- Two-panel axial: CT | PSMA PET, 18F tracer
- acquired on Siemens Biograph mCT Flow 20
- slice 374 of 413
- PET matrix 200×200, 4.1 mm in-plane voxel size
- the head region is masked for de-identification
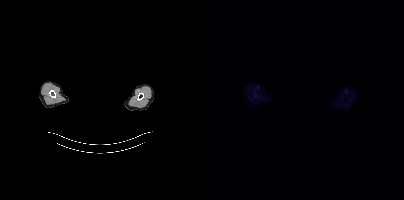
Findings: No PSMA-avid tumor lesions on this slice.